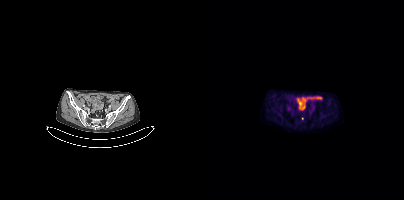
{"modality":"PSMA PET/CT","view":"axial","tracer":"[18F]PSMA-1007","image_size":[404,200],"boxes_on":"pet_panel","coord_format":"x0,y0,x1,y1","lesion_bboxes":[],"small_foci_centers":[[302,118]]}